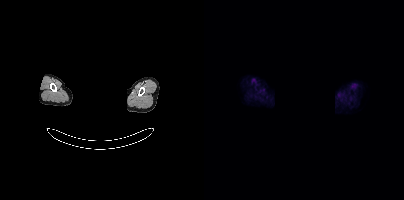
No PSMA-avid tumor lesions on this slice.
modality: PSMA PET/CT | tracer: 18F-PSMA | view: axial | redaction: facial region redacted